Two-panel axial: CT | PSMA PET, 18F tracer. Slice 98 of 165.
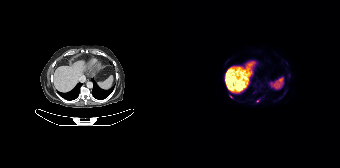
Coordinates are pixels of the whole 340×168 image, on the PET (right) panel. (showing 1 of 2 foci) Small PSMA-avid focus (2 to 4 PET voxels across) near (center x, center y): (231, 96).